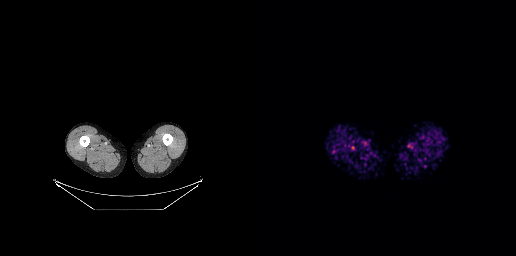
- Paired axial CT (left) and PSMA PET (right), [18F]PSMA-1007 tracer
- slice position z = -898 mm
Findings: No PSMA-avid tumor lesions on this slice.